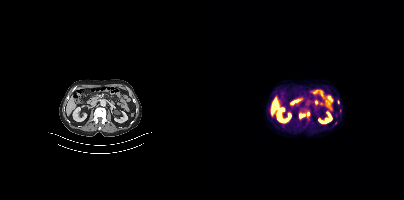
Coordinates are pixels of the whole 404×200 image, on the PET (right) panel. PSMA-avid tumor lesion bounding box (x0, y0)-(x1, y1): (299, 114)-(305, 118). Small PSMA-avid foci (2 to 4 PET voxels across) near (center x, center y): (308, 113) | (338, 102).
modality: PSMA PET/CT | tracer: [18F]PSMA-1007 | view: axial